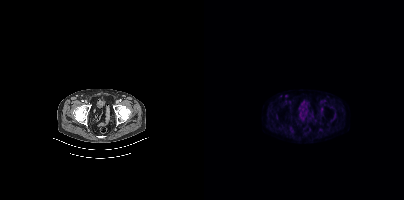
Left: CT. Right: PSMA PET, same axial level, 18F-PSMA tracer. Acquired on Siemens Biograph mCT Flow 20. Slice position z = -1470 mm. Coordinates are pixels of the whole 404×200 image, on the PET (right) panel. Small PSMA-avid foci (2 to 4 PET voxels across) near (center x, center y): (321, 109) | (286, 95).